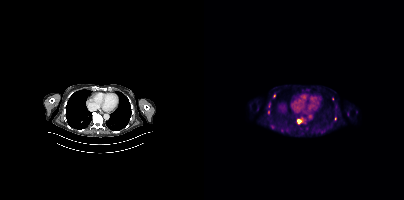
Two-panel axial: CT | PSMA PET, [18F]PSMA-1007 tracer. Slice 242 of 421. PET matrix 200×200, 4.1 mm in-plane voxel size. Coordinates are pixels of the whole 404×200 image, on the PET (right) panel. (showing 4 of 5 foci) PSMA-avid tumor lesion bounding box (x0,y0,x1,y1): [297,119,300,123]. Small PSMA-avid foci (2 to 4 PET voxels across) near (center x, center y): (274, 95); (268, 112); (335, 118).